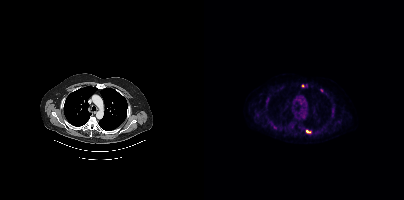
Coordinates are pixels of the whole 404×200 image, on the PET (right) panel. PSMA-avid tumor lesion bounding box (x1, y1, x2, y2): x1=306 y1=130 x2=310 y2=133. Small PSMA-avid foci (2 to 4 PET voxels across) near (center x, center y): (303, 85) | (292, 126) | (321, 90). Paired axial CT (left) and PSMA PET (right), 18F-PSMA tracer. Acquired on Siemens Biograph mCT Flow 20. Slice position z = -328 mm.